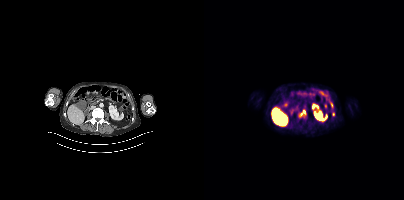
{"modality":"PSMA PET/CT","view":"axial","tracer":"18F-PSMA","image_size":[404,200],"boxes_on":"pet_panel","coord_format":"x0,y0,x1,y1","lesion_bboxes":[[300,110,305,116]],"small_foci_centers":[[333,114],[331,105]]}